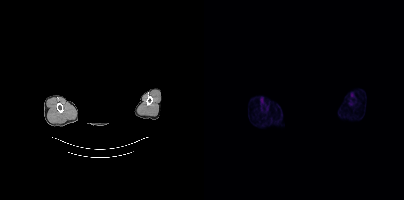
Face de-identified by blanking a block of the head. Paired axial CT (left) and PSMA PET (right), [18F]PSMA-1007 tracer. Slice position z = 122 mm. PET matrix 200×200, 4.1 mm in-plane voxel size. No tumor lesions annotated on this slice.